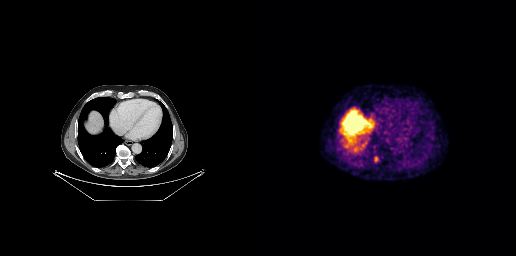
Paired axial CT (left) and PSMA PET (right), [68Ga]Ga-PSMA-11 tracer. Slice 169 of 263. Coordinates are pixels of the whole 516×256 image, on the PET (right) panel. PSMA-avid tumor lesion bounding box (x0,y0,x1,y1): [374,156,378,162].